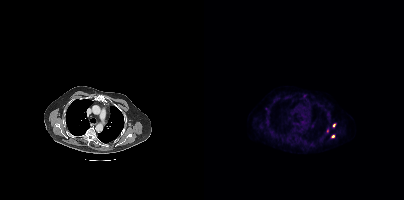
{"modality":"PSMA PET/CT","view":"axial","tracer":"18F-PSMA","image_size":[404,200],"boxes_on":"pet_panel","coord_format":"x0,y0,x1,y1","lesion_bboxes":[],"small_foci_centers":[[327,130],[333,136],[333,124]]}